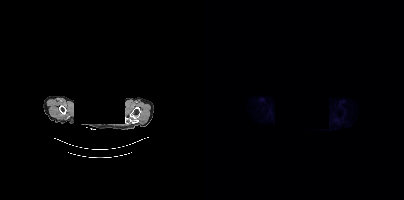
No PSMA-avid tumor lesions on this slice. Paired axial CT (left) and PSMA PET (right), 18F-PSMA tracer. PET matrix 200×200, 4.1 mm in-plane voxel size. The head region is masked for de-identification.